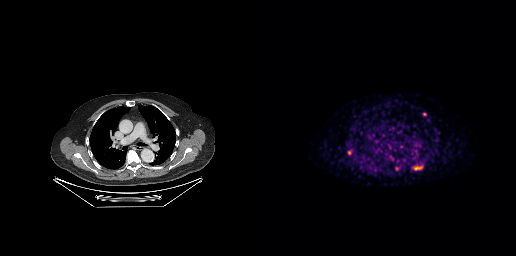
Left: CT. Right: PSMA PET, same axial level, 68Ga-PSMA tracer. Acquired on GE Discovery 690. Slice 194 of 263.
Coordinates are pixels of the whole 516×256 image, on the PET (right) panel. PSMA-avid tumor lesion bounding boxes (partial; 1 more focus not listed):
| # | x0 | y0 | x1 | y1 |
|---|---|---|---|---|
| 1 | 347 | 150 | 351 | 154 |
| 2 | 395 | 167 | 399 | 170 |
Small PSMA-avid focus (2 to 4 PET voxels across) near (center x, center y): (424, 114).